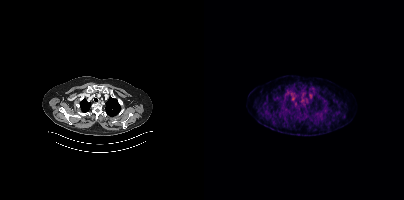
This slice has no annotated PSMA-avid lesion.